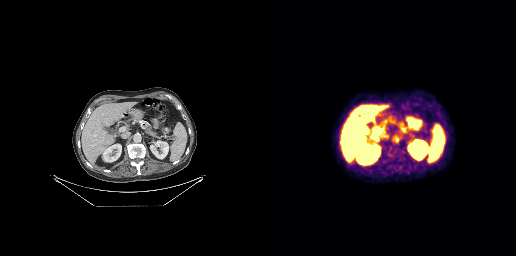
This slice has no annotated PSMA-avid lesion. Left: CT. Right: PSMA PET, same axial level, 18F tracer.